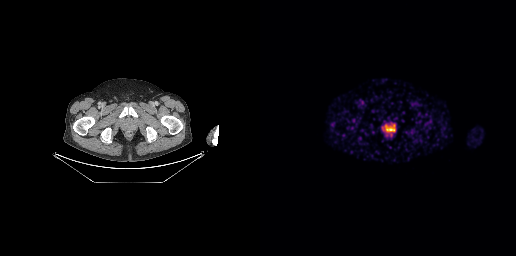
Paired axial CT (left) and PSMA PET (right), 68Ga tracer. Slice position z = -854 mm.
Coordinates are pixels of the whole 516×256 image, on the PET (right) panel. PSMA-avid tumor lesion bounding boxes:
| # | x0 | y0 | x1 | y1 |
|---|---|---|---|---|
| 1 | 386 | 125 | 395 | 131 |